Paired axial CT (left) and PSMA PET (right), 18F-PSMA tracer. PET matrix 200×200, 4.1 mm in-plane voxel size.
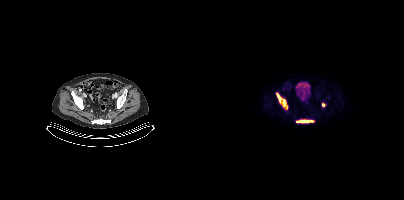
Coordinates are pixels of the whole 404×200 image, on the PET (right) panel. PSMA-avid tumor lesion bounding boxes:
| # | x0 | y0 | x1 | y1 |
|---|---|---|---|---|
| 1 | 276 | 93 | 287 | 108 |
| 2 | 296 | 120 | 313 | 122 |
Small PSMA-avid focus (2 to 4 PET voxels across) near (center x, center y): (323, 104).